Left: CT. Right: PSMA PET, same axial level, [68Ga]Ga-PSMA-11 tracer. Acquired on Siemens Biograph 64-4R TruePoint. Slice 153 of 195.
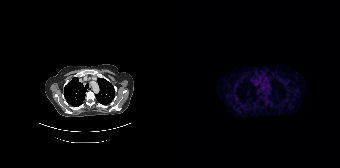
Negative for PSMA-avid disease on this slice.